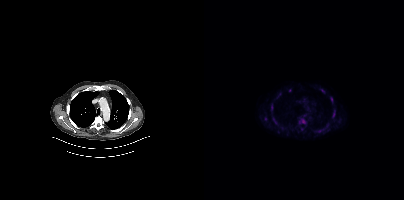
{"modality":"PSMA PET/CT","view":"axial","tracer":"18F","image_size":[404,200],"boxes_on":"pet_panel","coord_format":"x0,y0,x1,y1","partial":true,"lesion_bboxes":[[299,118,305,123],[332,110,335,117],[273,118,276,123],[271,104,272,109],[331,97,332,101]],"small_foci_centers":[[322,90],[327,125],[265,119],[319,131],[289,90]]}